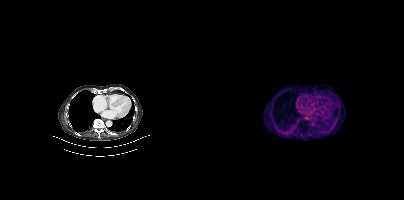
{"modality":"PSMA PET/CT","view":"axial","tracer":"68Ga","image_size":[404,200],"boxes_on":"pet_panel","coord_format":"x0,y0,x1,y1","psma_avid_lesions":false}